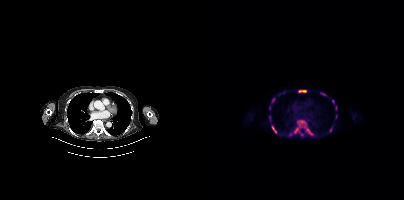
{"modality":"PSMA PET/CT","view":"axial","tracer":"18F","image_size":[404,200],"boxes_on":"pet_panel","coord_format":"x0,y0,x1,y1","lesion_bboxes":[[293,120,304,137],[271,124,276,133],[299,90,306,92],[279,91,284,94],[272,98,275,102],[329,128,332,132]],"small_foci_centers":[[336,108],[333,101],[308,130],[324,94],[269,107],[270,121],[269,117],[290,134],[311,133]]}